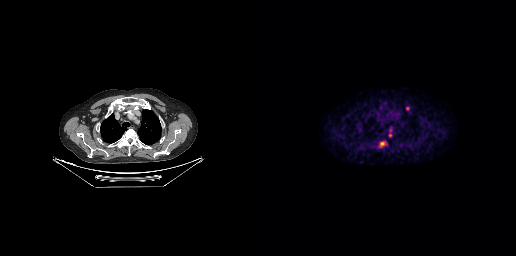
Coordinates are pixels of the whole 516×256 image, on the PET (right) panel. PSMA-avid tumor lesion bounding boxes (x1, y1, x2, y2): x1=380 y1=141 x2=385 y2=146 / x1=406 y1=106 x2=409 y2=110. Small PSMA-avid focus (2 to 4 PET voxels across) near (center x, center y): (390, 135). Paired axial CT (left) and PSMA PET (right), 18F-PSMA tracer. PET matrix 256×256, 2.7 mm in-plane voxel size.